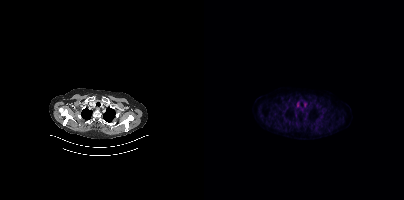
Findings: No PSMA-avid tumor lesions on this slice.
- Two-panel axial: CT | PSMA PET, 18F tracer
- acquired on Siemens Biograph mCT Flow 20
- slice 294 of 354
- PET matrix 200×200, 4.1 mm in-plane voxel size